- Paired axial CT (left) and PSMA PET (right), [18F]PSMA-1007 tracer
- slice 52 of 417
- PET matrix 200×200, 4.1 mm in-plane voxel size
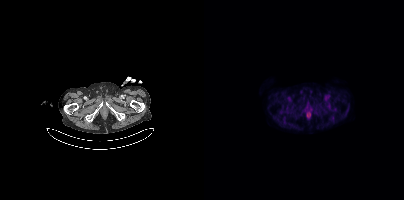
Findings: No PSMA-avid tumor lesions on this slice.